Two-panel axial: CT | PSMA PET, [18F]PSMA-1007 tracer. Slice 264 of 427. PET matrix 200×200, 4.1 mm in-plane voxel size.
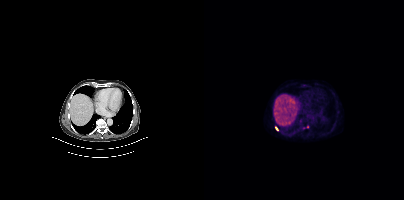
Coordinates are pixels of the whole 404×200 image, on the PET (right) panel. PSMA-avid tumor lesion bounding boxes (partial; 1 more focus not listed):
| # | x0 | y0 | x1 | y1 |
|---|---|---|---|---|
| 1 | 275 | 126 | 278 | 130 |